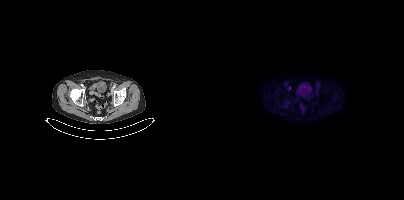
Coordinates are pixels of the whole 404×200 image, on the PET (right) panel. Small PSMA-avid focus (2 to 4 PET voxels across) near (center x, center y): (289, 87). Paired axial CT (left) and PSMA PET (right), 18F-PSMA tracer.